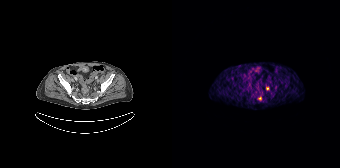
Technique: Left: CT. Right: PSMA PET, same axial level, 68Ga tracer. acquired on Siemens Biograph 64-4R TruePoint. PET matrix 168×168, 4.1 mm in-plane voxel size.
Findings: Coordinates are pixels of the whole 340×168 image, on the PET (right) panel. (showing 2 of 3 foci) Small PSMA-avid foci (2 to 4 PET voxels across) near (center x, center y): (259, 98), (267, 88).